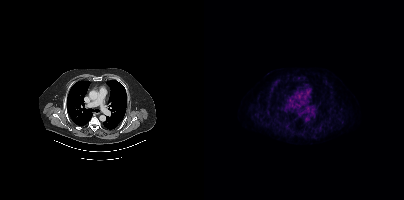
- Paired axial CT (left) and PSMA PET (right), 18F tracer
- acquired on Siemens Biograph mCT Flow 20
- slice 313 of 435
- PET matrix 200×200, 4.1 mm in-plane voxel size
Findings: This slice has no annotated PSMA-avid lesion.